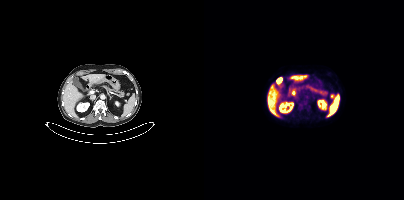
- Left: CT. Right: PSMA PET, same axial level, [18F]PSMA-1007 tracer
- slice position z = -1236 mm
- PET matrix 200×200, 4.1 mm in-plane voxel size
Findings: Coordinates are pixels of the whole 404×200 image, on the PET (right) panel. PSMA-avid tumor lesion bounding box (x1, y1, x2, y2): x1=330 y1=94 x2=334 y2=98.